Left: CT. Right: PSMA PET, same axial level, 68Ga tracer. PET matrix 256×256, 2.7 mm in-plane voxel size.
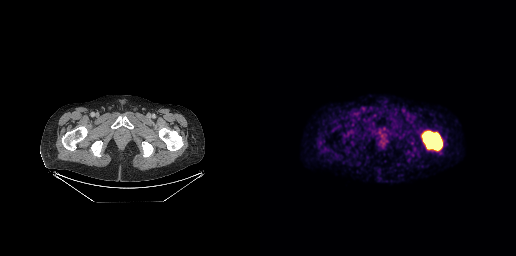
Coordinates are pixels of the whole 516×256 image, on the PET (right) panel. PSMA-avid tumor lesion bounding box (x0,y0,x1,y1): [422,131,442,150].